Left: CT. Right: PSMA PET, same axial level, [18F]PSMA-1007 tracer. PET matrix 168×168, 4.1 mm in-plane voxel size.
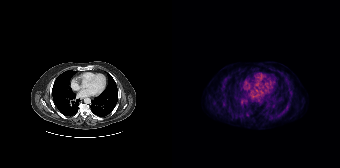
Coordinates are pixels of the whole 340×168 image, on the PET (right) panel. Small PSMA-avid foci (2 to 4 PET voxels across) near (center x, center y): (291, 92) | (247, 114).